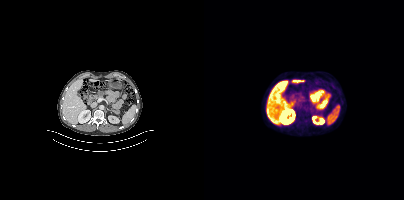
No tumor lesions annotated on this slice. Two-panel axial: CT | PSMA PET, 18F tracer. PET matrix 200×200, 4.1 mm in-plane voxel size.